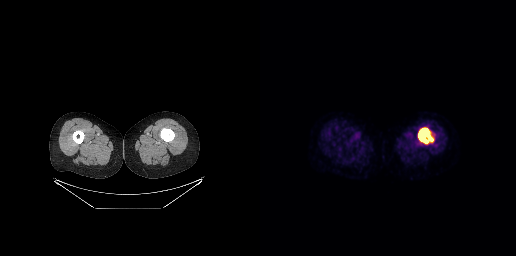
Findings: Coordinates are pixels of the whole 516×256 image, on the PET (right) panel. PSMA-avid tumor lesion bounding box (x0, y0)-(x1, y1): (418, 128)-(432, 143).
Technique: Paired axial CT (left) and PSMA PET (right), [18F]PSMA-1007 tracer. acquired on GE Discovery 690. PET matrix 256×256, 2.7 mm in-plane voxel size.